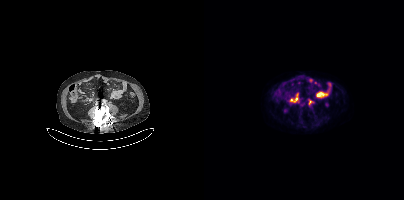
Coordinates are pixels of the whole 404×200 image, on the PET (right) panel. (showing 2 of 3 foci) Small PSMA-avid foci (2 to 4 PET voxels across) near (center x, center y): (310, 102); (296, 98).